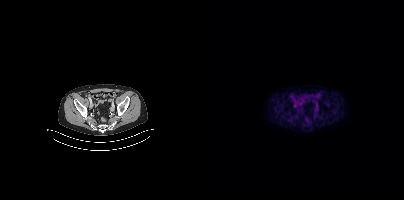
No PSMA-avid tumor lesions on this slice. Paired axial CT (left) and PSMA PET (right), 18F-PSMA tracer. Acquired on Siemens Biograph mCT Flow 20. PET matrix 200×200, 4.1 mm in-plane voxel size.